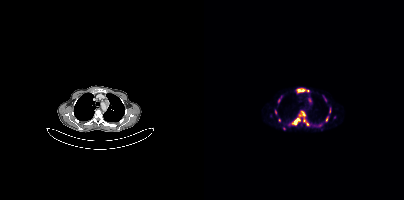
{"image_size":[404,200],"boxes_on":"pet_panel","coord_format":"x0,y0,x1,y1","partial":true,"lesion_bboxes":[[292,118,300,124],[297,88,305,92],[301,111,305,116],[326,116,328,121]],"small_foci_centers":[[279,100],[310,99],[308,91],[275,111],[325,99],[279,120],[307,124],[304,120]],"modality":"PSMA PET/CT","view":"axial","tracer":"68Ga-PSMA"}